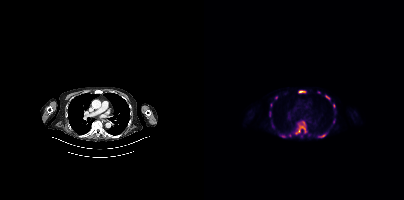
- Two-panel axial: CT | PSMA PET, 18F-PSMA tracer
- acquired on Siemens Biograph mCT Flow 20
- slice 290 of 415
Findings: Coordinates are pixels of the whole 404×200 image, on the PET (right) panel. (showing 13 of 15 foci) PSMA-avid tumor lesion bounding boxes (x1, y1, x2, y2): x1=293 y1=121 x2=307 y2=134 | x1=319 y1=134 x2=325 y2=137 | x1=298 y1=90 x2=305 y2=92 | x1=280 y1=134 x2=285 y2=137 | x1=325 y1=95 x2=330 y2=99 | x1=333 y1=104 x2=335 y2=108. Small PSMA-avid foci (2 to 4 PET voxels across) near (center x, center y): (276, 97) | (271, 104) | (270, 114) | (290, 135) | (301, 136) | (318, 92) | (333, 121).